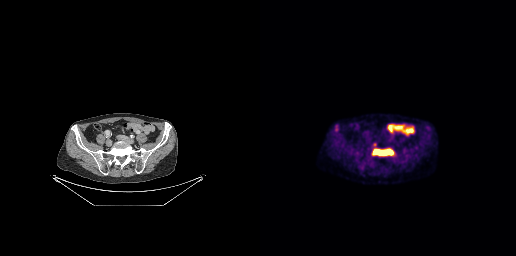
Coordinates are pixels of the whole 516×256 image, on the PET (right) panel. PSMA-avid tumor lesion bounding boxes:
| # | x0 | y0 | x1 | y1 |
|---|---|---|---|---|
| 1 | 372 | 148 | 394 | 155 |
| 2 | 373 | 143 | 376 | 147 |
Left: CT. Right: PSMA PET, same axial level, 18F tracer.